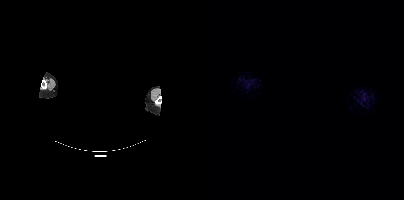
- Two-panel axial: CT | PSMA PET, 18F-PSMA tracer
- acquired on Siemens Biograph mCT Flow 20
- the head region is masked for de-identification
Findings: This slice has no annotated PSMA-avid lesion.